modality: PSMA PET/CT | tracer: 18F | view: axial
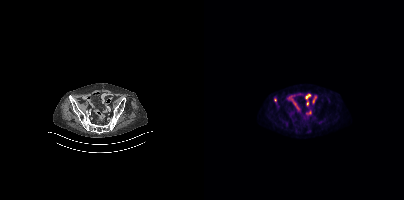
Coordinates are pixels of the whole 404×200 image, on the PET (right) panel. Small PSMA-avid focus (2 to 4 PET voxels across) near (center x, center y): (275, 99).